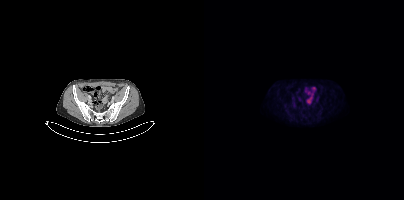
{"modality":"PSMA PET/CT","view":"axial","tracer":"18F-PSMA","image_size":[404,200],"boxes_on":"pet_panel","coord_format":"x0,y0,x1,y1","psma_avid_lesions":false}